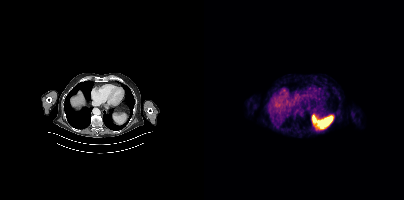
Findings: This slice has no annotated PSMA-avid lesion.
- Paired axial CT (left) and PSMA PET (right), 18F tracer
- acquired on Siemens Biograph mCT Flow 20
- slice 254 of 427
- PET matrix 200×200, 4.1 mm in-plane voxel size